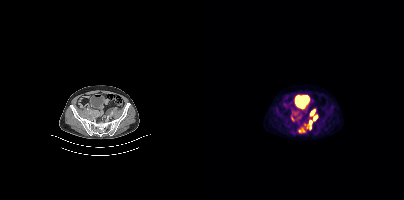
- Two-panel axial: CT | PSMA PET, [18F]PSMA-1007 tracer
- acquired on Siemens Biograph mCT Flow 20
- slice position z = -911 mm
- PET matrix 200×200, 4.1 mm in-plane voxel size
Findings: Coordinates are pixels of the whole 404×200 image, on the PET (right) panel. PSMA-avid tumor lesion bounding boxes (x0, y0)-(x1, y1): (291, 112)-(296, 120) / (298, 127)-(305, 132) / (304, 124)-(311, 129) / (314, 116)-(317, 120). Small PSMA-avid foci (2 to 4 PET voxels across) near (center x, center y): (311, 112) / (310, 122).